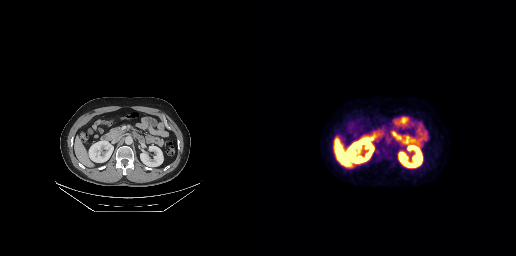
Left: CT. Right: PSMA PET, same axial level, [18F]PSMA-1007 tracer. Slice 134 of 263. No tumor lesions annotated on this slice.